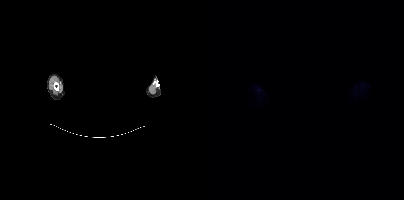
The face region was removed for patient privacy by blanking a rectangle over the head.
No tumor lesions annotated on this slice.